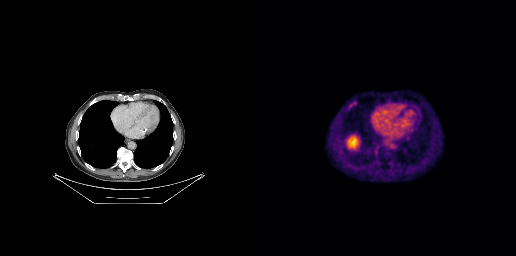
Technique: Two-panel axial: CT | PSMA PET, 18F-PSMA tracer.
Findings: Coordinates are pixels of the whole 516×256 image, on the PET (right) panel. PSMA-avid tumor lesion bounding box (x1, y1, x2, y2): x1=347 y1=101 x2=356 y2=109.